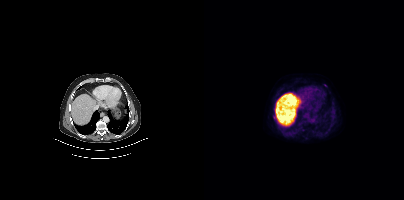
{"image_size":[404,200],"boxes_on":"pet_panel","coord_format":"x0,y0,x1,y1","partial":true,"lesion_bboxes":[],"modality":"PSMA PET/CT","view":"axial","tracer":"18F-PSMA"}